- Paired axial CT (left) and PSMA PET (right), [68Ga]Ga-PSMA-11 tracer
- PET matrix 168×168, 4.1 mm in-plane voxel size
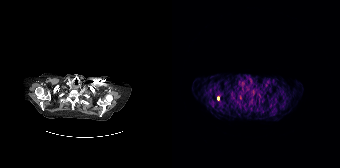
Findings: Only PSMA-avid lesion pieces thinner than 2 PET voxels on this slice (not listed).